modality: PSMA PET/CT | tracer: 18F-PSMA | view: axial | PET matrix: 200×200
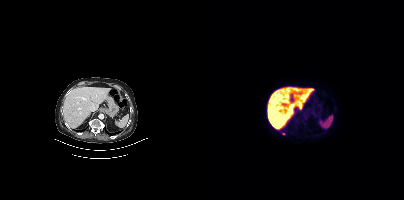
Coordinates are pixels of the whole 404×200 image, on the PET (right) panel. Small PSMA-avid focus (2 to 4 PET voxels across) near (center x, center y): (283, 133).